Technique: Paired axial CT (left) and PSMA PET (right), 18F-PSMA tracer.
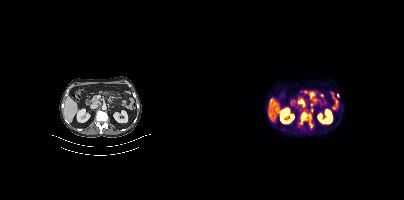
Findings: Coordinates are pixels of the whole 404×200 image, on the PET (right) panel. (showing 3 of 4 foci) PSMA-avid tumor lesion bounding box (x0,y0,x1,y1): [298,114,313,128]. Small PSMA-avid foci (2 to 4 PET voxels across) near (center x, center y): (303, 104), (337, 95).